Paired axial CT (left) and PSMA PET (right), 18F tracer. Slice position z = -530 mm.
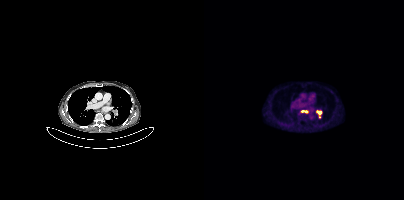
Coordinates are pixels of the whole 404×200 image, on the PET (right) panel. PSMA-avid tumor lesion bounding boxes:
| # | x0 | y0 | x1 | y1 |
|---|---|---|---|---|
| 1 | 316 | 110 | 322 | 117 |
| 2 | 301 | 110 | 308 | 113 |